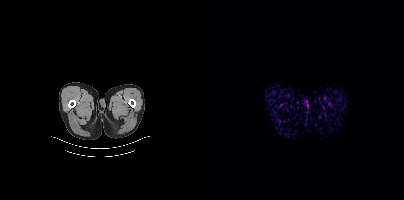
Findings: This slice has no annotated PSMA-avid lesion.
- Two-panel axial: CT | PSMA PET, [18F]PSMA-1007 tracer
- slice 4 of 397